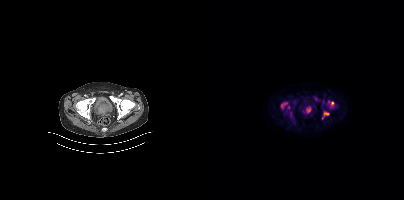
Coordinates are pixels of the whole 404×200 image, on the PET (right) panel. (showing 5 of 8 foci) PSMA-avid tumor lesion bounding boxes (x0,y0,x1,y1): [280,103,286,109] [322,112,329,119] [331,101,333,105]. Small PSMA-avid foci (2 to 4 PET voxels across) near (center x, center y): (309, 110) (328, 101).